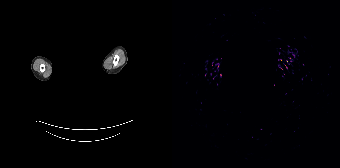
Findings: No PSMA-avid tumor lesions on this slice.
- Two-panel axial: CT | PSMA PET, 68Ga tracer
- a rectangle over the head was blacked out to remove identifiable facial features